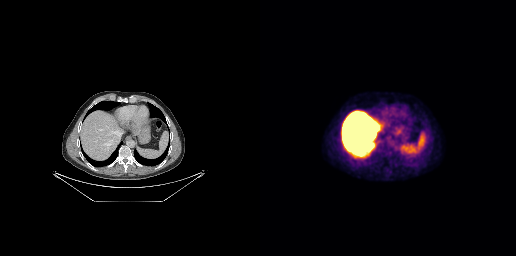
No tumor lesions annotated on this slice. Two-panel axial: CT | PSMA PET, 18F-PSMA tracer. PET matrix 256×256, 2.7 mm in-plane voxel size.